- Left: CT. Right: PSMA PET, same axial level, 18F-PSMA tracer
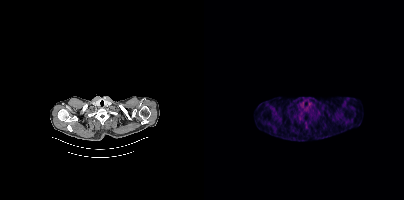
Findings: Negative for PSMA-avid disease on this slice.